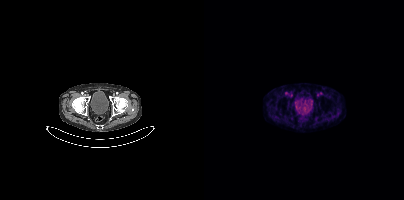
{"modality":"PSMA PET/CT","view":"axial","tracer":"18F","image_size":[404,200],"boxes_on":"pet_panel","coord_format":"x0,y0,x1,y1","psma_avid_lesions":false}